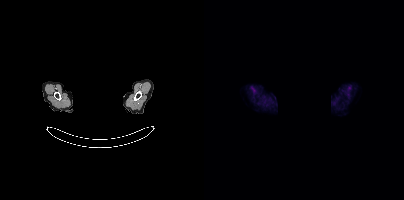
{"image_size":[404,200],"boxes_on":"pet_panel","coord_format":"x0,y0,x1,y1","psma_avid_lesions":false,"modality":"PSMA PET/CT","view":"axial","tracer":"18F-PSMA","deidentification":"face masked with black rectangle"}